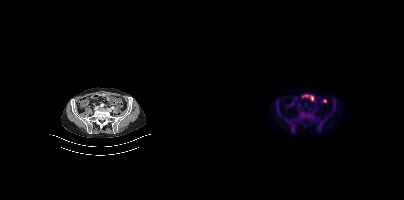
Technique: Two-panel axial: CT | PSMA PET, 18F tracer.
Findings: No PSMA-avid tumor lesions on this slice.